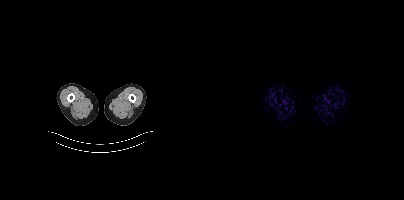
Negative for PSMA-avid disease on this slice.